Paired axial CT (left) and PSMA PET (right), [18F]PSMA-1007 tracer. Acquired on Siemens Biograph mCT Flow 20. PET matrix 200×200, 4.1 mm in-plane voxel size.
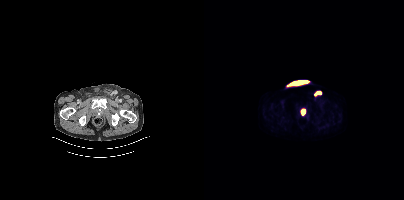
Coordinates are pixels of the whole 404×200 image, on the PET (right) panel. PSMA-avid tumor lesion bounding boxes:
| # | x0 | y0 | x1 | y1 |
|---|---|---|---|---|
| 1 | 301 | 109 | 305 | 115 |
| 2 | 314 | 91 | 321 | 96 |